Paired axial CT (left) and PSMA PET (right), 68Ga tracer. Slice position z = -526 mm. PET matrix 256×256, 2.7 mm in-plane voxel size.
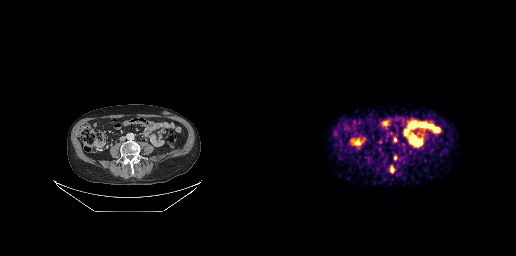
Coordinates are pixels of the whole 516×256 image, on the PET (right) panel. (showing 5 of 6 foci) PSMA-avid tumor lesion bounding box (x1, y1, x2, y2): x1=390 y1=166 x2=394 y2=170. Small PSMA-avid foci (2 to 4 PET voxels across) near (center x, center y): (395, 139); (395, 157); (386, 139); (380, 141).